Technique: Two-panel axial: CT | PSMA PET, 18F-PSMA tracer. slice 395 of 427. PET matrix 200×200, 4.1 mm in-plane voxel size.
Note: The face region was removed for patient privacy by blanking a rectangle over the head.
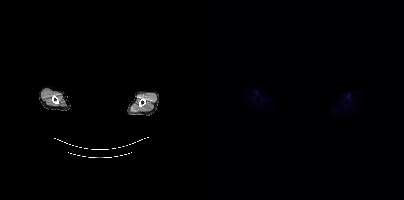
Findings: This slice has no annotated PSMA-avid lesion.